modality: PSMA PET/CT | tracer: 18F | view: axial | PET matrix: 200×200
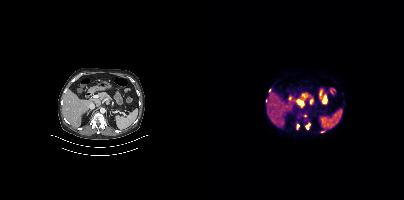
Coordinates are pixels of the whole 404×200 image, on the PET (right) panel. (showing 2 of 3 foci) PSMA-avid tumor lesion bounding boxes (x1, y1, x2, y2): x1=306 y1=123 x2=310 y2=129; x1=297 y1=124 x2=299 y2=129.